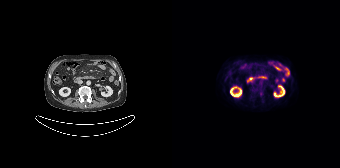
Coordinates are pixels of the whole 340×168 image, on the PET (right) panel. Small PSMA-avid focus (2 to 4 PET voxels across) near (center x, center y): (261, 93).